Head region blanked for anonymization (face removed).
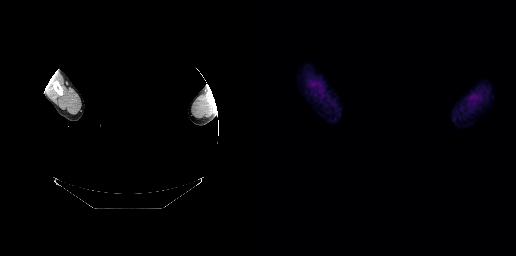
No PSMA-avid tumor lesions on this slice.